Left: CT. Right: PSMA PET, same axial level, 18F tracer. PET matrix 200×200, 4.1 mm in-plane voxel size.
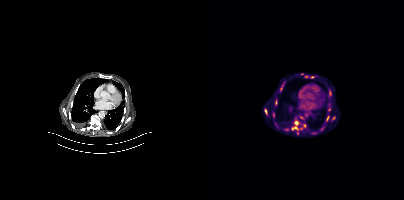
Coordinates are pixels of the whole 404×200 image, on the PET (right) panel. (showing 9 of 10 foci) PSMA-avid tumor lesion bounding boxes (x0, y0)-(x1, y1): (292, 120)-(299, 129); (264, 108)-(267, 115); (280, 85)-(283, 91); (326, 116)-(329, 120); (273, 112)-(274, 116). Small PSMA-avid foci (2 to 4 PET voxels across) near (center x, center y): (329, 96); (286, 129); (333, 118); (304, 125).